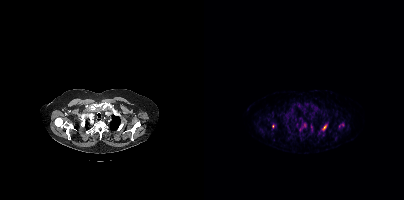
Findings: Coordinates are pixels of the whole 404×200 image, on the PET (right) panel. PSMA-avid tumor lesion bounding boxes (x0, y0)-(x1, y1): (321, 124)-(327, 131) / (299, 124)-(306, 131) / (339, 124)-(343, 127). Small PSMA-avid focus (2 to 4 PET voxels across) near (center x, center y): (272, 126).
- Paired axial CT (left) and PSMA PET (right), 68Ga tracer
- PET matrix 200×200, 4.1 mm in-plane voxel size